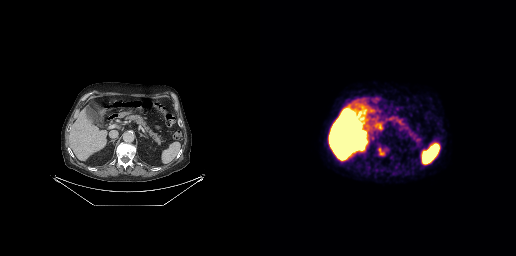
Coordinates are pixels of the whole 516×256 image, on the PET (right) panel. PSMA-avid tumor lesion bounding box (x0, y0)-(x1, y1): (378, 147)-(384, 155).